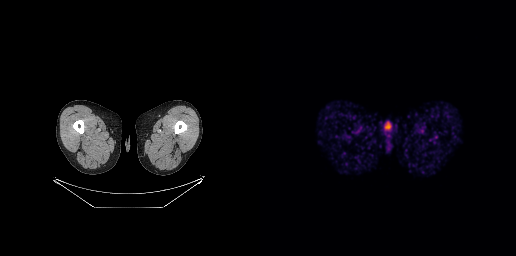
{"modality":"PSMA PET/CT","view":"axial","tracer":"68Ga-PSMA","image_size":[516,256],"boxes_on":"pet_panel","coord_format":"x0,y0,x1,y1","psma_avid_lesions":false}